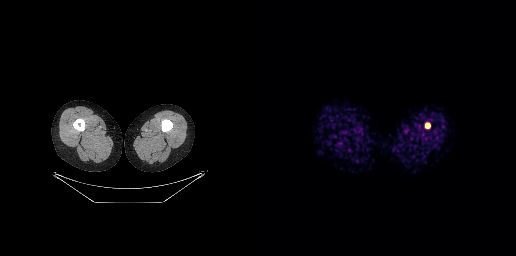
- Two-panel axial: CT | PSMA PET, 68Ga tracer
- acquired on GE Discovery 690
- slice position z = -1137 mm
Findings: No tumor lesions annotated on this slice.